Paired axial CT (left) and PSMA PET (right), 18F tracer. Acquired on Siemens Biograph mCT Flow 20. Slice position z = 242 mm.
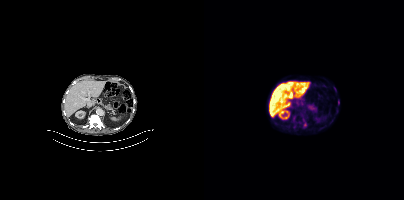
Coordinates are pixels of the whole 404×200 image, on the PET (right) panel. Small PSMA-avid foci (2 to 4 PET voxels across) near (center x, center y): (338, 101) | (304, 124).